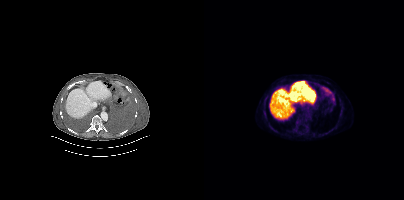
Coordinates are pixels of the whole 404×200 image, on the PET (right) panel. PSMA-avid tumor lesion bounding boxes (x0,y0,x1,y1): [320,87,332,93] [331,96,334,101] [301,102,305,104].